Left: CT. Right: PSMA PET, same axial level, 18F-PSMA tracer. Slice position z = -139 mm. PET matrix 256×256, 2.7 mm in-plane voxel size.
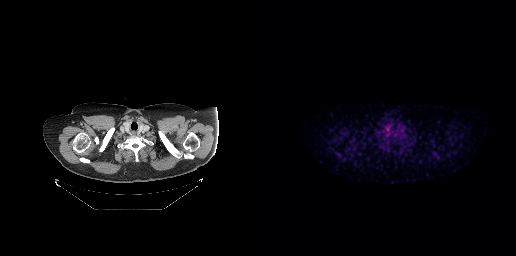
No PSMA-avid tumor lesions on this slice.